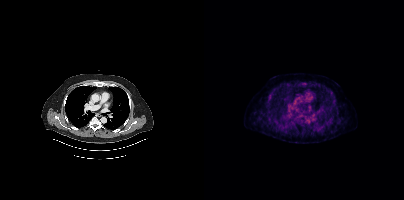
Negative for PSMA-avid disease on this slice.